Technique: Paired axial CT (left) and PSMA PET (right), 18F tracer. PET matrix 200×200, 4.1 mm in-plane voxel size.
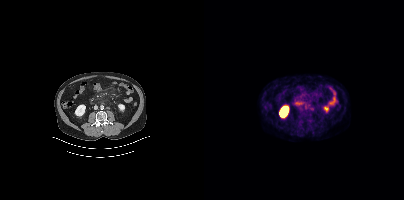
Findings: Coordinates are pixels of the whole 404×200 image, on the PET (right) panel. Small PSMA-avid focus (2 to 4 PET voxels across) near (center x, center y): (311, 108).